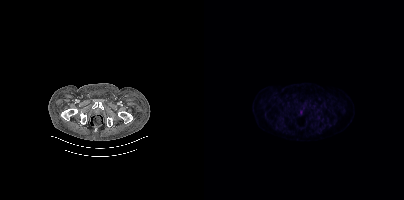
Findings: No PSMA-avid tumor lesions on this slice.
Technique: Two-panel axial: CT | PSMA PET, 18F-PSMA tracer.